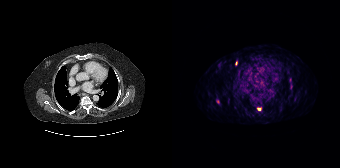
Coordinates are pixels of the whole 340×168 image, on the PET (right) panel. (showing 1 of 2 foci) Small PSMA-avid focus (2 to 4 PET voxels across) near (center x, center y): (258, 109).